Two-panel axial: CT | PSMA PET, 68Ga tracer. PET matrix 168×168, 4.1 mm in-plane voxel size.
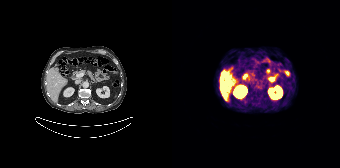
Coordinates are pixels of the whole 340×168 image, on the PET (right) panel. Small PSMA-avid foci (2 to 4 PET voxels across) near (center x, center y): (222, 72) / (228, 81) / (221, 88) / (229, 87).